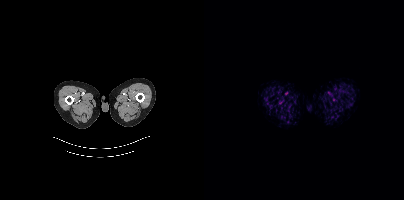
{"modality":"PSMA PET/CT","view":"axial","tracer":"18F","image_size":[404,200],"boxes_on":"pet_panel","coord_format":"x0,y0,x1,y1","psma_avid_lesions":false}